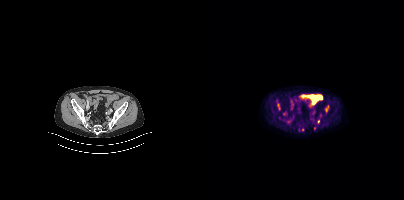
Coordinates are pixels of the whole 404×200 image, on the PET (right) panel. (showing 2 of 4 foci) PSMA-avid tumor lesion bounding box (x0,y0,x1,y1): [325,105,328,111]. Small PSMA-avid focus (2 to 4 PET voxels across) near (center x, center y): (318, 121).